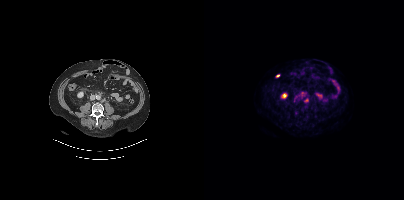
Findings: Coordinates are pixels of the whole 404×200 image, on the PET (right) panel. (showing 3 of 4 foci) PSMA-avid tumor lesion bounding boxes (x0,y0,x1,y1): [304,98,308,102], [301,92,305,95]. Small PSMA-avid focus (2 to 4 PET voxels across) near (center x, center y): (294, 101).
- Left: CT. Right: PSMA PET, same axial level, 18F-PSMA tracer
- slice position z = -1287 mm
- PET matrix 200×200, 4.1 mm in-plane voxel size